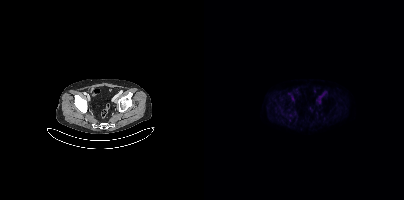
No tumor lesions annotated on this slice.